- Two-panel axial: CT | PSMA PET, 18F tracer
- acquired on Siemens Biograph mCT Flow 20
- slice 127 of 435
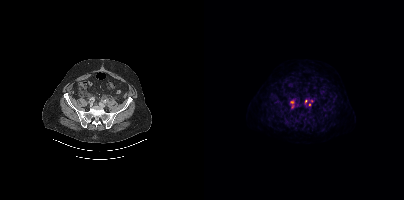
Findings: Coordinates are pixels of the whole 404×200 image, on the PET (right) panel. PSMA-avid tumor lesion bounding box (x1, y1, x2, y2): x1=290 y1=100 x2=294 y2=108. Small PSMA-avid foci (2 to 4 PET voxels across) near (center x, center y): (306, 101) | (309, 104).